- Left: CT. Right: PSMA PET, same axial level, 18F tracer
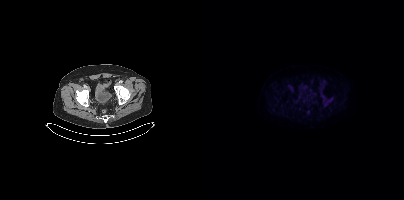
Findings: No PSMA-avid tumor lesions on this slice.